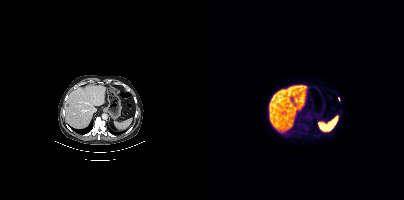
Coordinates are pixels of the whole 404×200 image, on the PET (right) panel. Small PSMA-avid focus (2 to 4 PET voxels across) near (center x, center y): (338, 98).